Technique: Two-panel axial: CT | PSMA PET, 18F-PSMA tracer. PET matrix 200×200, 4.1 mm in-plane voxel size.
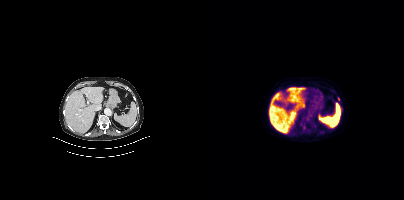
Findings: Coordinates are pixels of the whole 404×200 image, on the PET (right) panel. Small PSMA-avid focus (2 to 4 PET voxels across) near (center x, center y): (338, 98).